Paired axial CT (left) and PSMA PET (right), [18F]PSMA-1007 tracer.
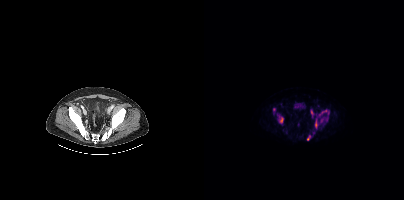
Coordinates are pixels of the whole 404×200 image, on the PET (right) panel. (showing 6 of 7 foci) PSMA-avid tumor lesion bounding boxes (x0,y0,x1,y1): [319,110,329,115]; [315,119,317,127]; [280,117,283,122]; [307,135,310,140]. Small PSMA-avid foci (2 to 4 PET voxels across) near (center x, center y): (322, 120); (273, 109).